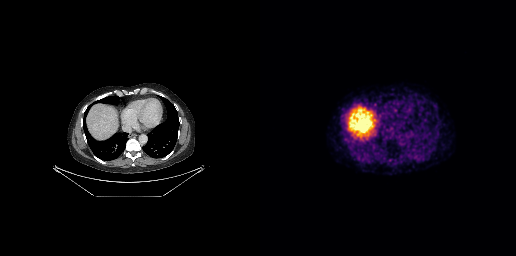
This slice has no annotated PSMA-avid lesion.